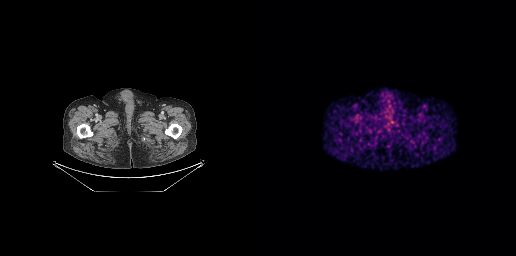
Left: CT. Right: PSMA PET, same axial level, 68Ga-PSMA tracer. Slice 29 of 263. This slice has no annotated PSMA-avid lesion.